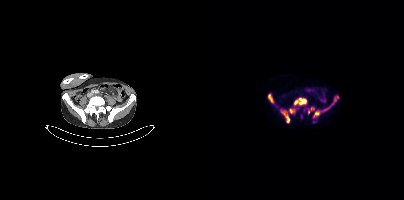
Coordinates are pixels of the whole 404×200 image, on the PET (right) panel. PSMA-avid tumor lesion bounding boxes (x0,y0,x1,y1): [294,97,306,105], [280,109,289,122], [330,95,339,106], [312,111,319,118], [268,94,273,102], [289,109,294,113]. Small PSMA-avid foci (2 to 4 PET voxels across) near (center x, center y): (312, 108), (308, 111), (313, 121), (325, 109).